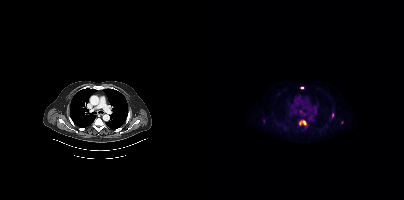
Left: CT. Right: PSMA PET, same axial level, 18F-PSMA tracer. Slice 329 of 450. Coordinates are pixels of the whole 404×200 image, on the PET (right) panel. (showing 5 of 7 foci) PSMA-avid tumor lesion bounding boxes (x0, y0)-(x1, y1): (299, 121)-(305, 125) / (332, 113)-(333, 117). Small PSMA-avid foci (2 to 4 PET voxels across) near (center x, center y): (302, 87) / (263, 121) / (300, 111).